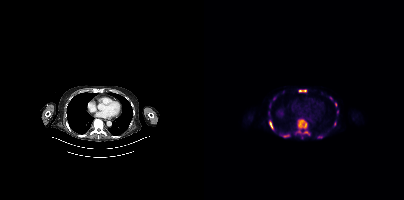
{"modality":"PSMA PET/CT","view":"axial","tracer":"[18F]PSMA-1007","image_size":[404,200],"boxes_on":"pet_panel","coord_format":"x0,y0,x1,y1","partial":true,"lesion_bboxes":[[295,120,307,134],[280,134,289,137],[269,121,273,129],[318,135,322,138],[299,90,306,91],[334,121,336,126],[329,96,332,100],[335,102,337,106],[337,110,338,114]]}